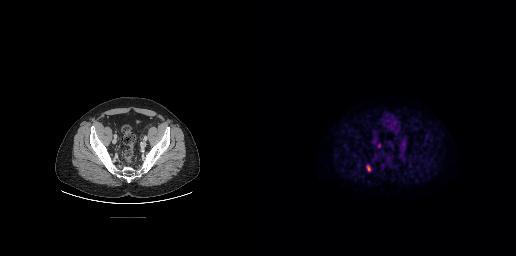
Coordinates are pixels of the whole 516×256 image, on the PET (right) panel. PSMA-avid tumor lesion bounding box (x0,y0,x1,y1): [367,165,370,171]. Small PSMA-avid focus (2 to 4 PET voxels across) near (center x, center y): (379, 145).
modality: PSMA PET/CT | tracer: [18F]PSMA-1007 | view: axial